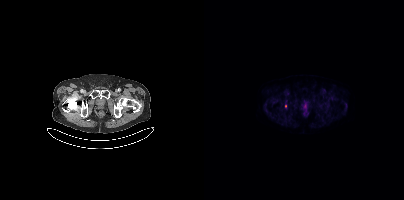
Coordinates are pixels of the whole 404×200 image, on the PET (right) panel. Small PSMA-avid focus (2 to 4 PET voxels across) near (center x, center y): (285, 105).